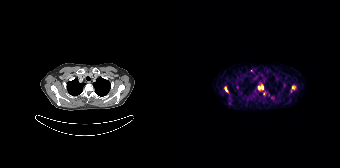
Coordinates are pixels of the whole 340×168 image, on the PET (right) panel. (showing 4 of 5 foci) PSMA-avid tumor lesion bounding boxes (x0,y0,x1,y1): [258,84,263,90], [291,85,296,92], [224,86,228,92]. Small PSMA-avid focus (2 to 4 PET voxels across) near (center x, center y): (263, 93). Two-panel axial: CT | PSMA PET, [68Ga]Ga-PSMA-11 tracer. Slice position z = -674 mm. PET matrix 168×168, 4.1 mm in-plane voxel size.